Two-panel axial: CT | PSMA PET, 18F-PSMA tracer. Slice 53 of 395.
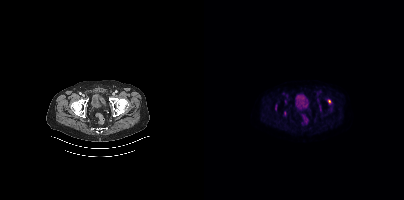
Coordinates are pixels of the whole 404×200 image, on the PET (right) panel. (showing 1 of 4 foci) Small PSMA-avid focus (2 to 4 PET voxels across) near (center x, center y): (329, 101).